modality: PSMA PET/CT | tracer: 18F-PSMA | view: axial | PET matrix: 200×200
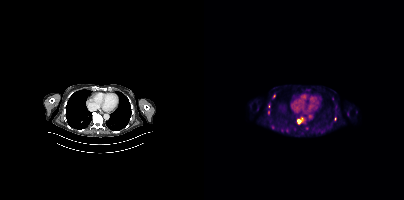
Coordinates are pixels of the whole 404×200 image, on the PET (right) panel. (showing 4 of 5 foci) PSMA-avid tumor lesion bounding box (x0, y0)-(x1, y1): (297, 119)-(300, 123). Small PSMA-avid foci (2 to 4 PET voxels across) near (center x, center y): (268, 112) | (274, 96) | (335, 119).